- Paired axial CT (left) and PSMA PET (right), 18F tracer
- slice position z = 286 mm
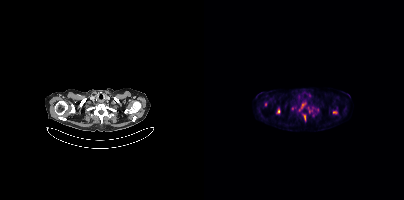
Findings: Coordinates are pixels of the whole 404×200 image, on the PET (right) panel. (showing 6 of 7 foci) PSMA-avid tumor lesion bounding boxes (x1, y1, x2, y2): x1=301 y1=103 x2=305 y2=108; x1=277 y1=109 x2=280 y2=113; x1=303 y1=114 x2=305 y2=119. Small PSMA-avid foci (2 to 4 PET voxels across) near (center x, center y): (334, 112); (292, 108); (309, 111).